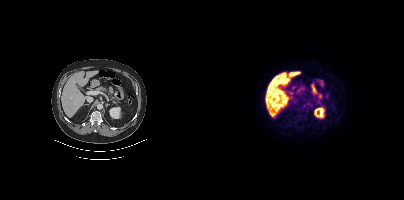
Paired axial CT (left) and PSMA PET (right), 18F tracer. Only PSMA-avid lesion pieces thinner than 2 PET voxels on this slice (not listed).